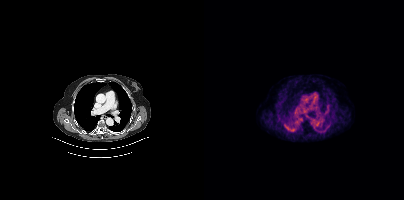
Two-panel axial: CT | PSMA PET, [18F]PSMA-1007 tracer. Slice position z = -1014 mm. PET matrix 200×200, 4.1 mm in-plane voxel size. Negative for PSMA-avid disease on this slice.